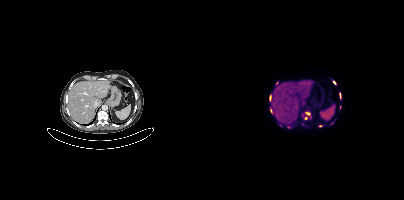
Paired axial CT (left) and PSMA PET (right), 18F-PSMA tracer. Acquired on Siemens Biograph mCT Flow 20. Coordinates are pixels of the whole 404×200 image, on the PET (right) panel. (showing 8 of 12 foci) PSMA-avid tumor lesion bounding boxes (x1, y1, x2, y2): x1=305 y1=112 x2=311 y2=118 | x1=269 y1=95 x2=270 y2=100. Small PSMA-avid foci (2 to 4 PET voxels across) near (center x, center y): (334, 82) | (271, 110) | (306, 118) | (340, 106) | (276, 83) | (320, 125).